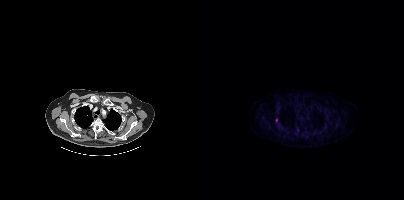
Coordinates are pixels of the whole 404×200 image, on the PET (right) panel. Small PSMA-avid foci (2 to 4 PET voxels across) near (center x, center y): (276, 120) / (297, 130).